Left: CT. Right: PSMA PET, same axial level, [18F]PSMA-1007 tracer. Slice position z = 1788 mm.
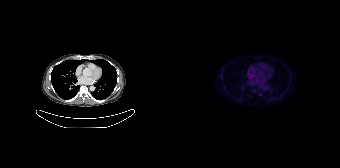
Coordinates are pixels of the whole 340×168 image, on the PET (right) panel. (showing 1 of 2 foci) Small PSMA-avid focus (2 to 4 PET voxels across) near (center x, center y): (260, 94).